- Two-panel axial: CT | PSMA PET, 18F tracer
- acquired on Siemens Biograph mCT Flow 20
- PET matrix 200×200, 4.1 mm in-plane voxel size
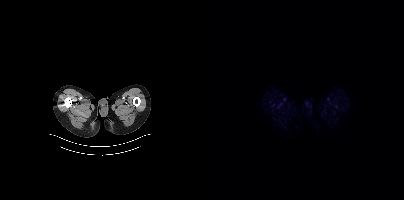
Findings: No tumor lesions annotated on this slice.